Paired axial CT (left) and PSMA PET (right), 18F tracer. PET matrix 200×200, 4.1 mm in-plane voxel size.
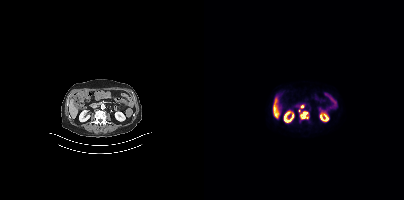
Coordinates are pixels of the whole 404×200 image, on the PET (right) panel. PSMA-avid tumor lesion bounding boxes (partial; 1 more focus not listed):
| # | x0 | y0 | x1 | y1 |
|---|---|---|---|---|
| 1 | 300 | 111 | 308 | 118 |
Small PSMA-avid focus (2 to 4 PET voxels across) near (center x, center y): (302, 106).